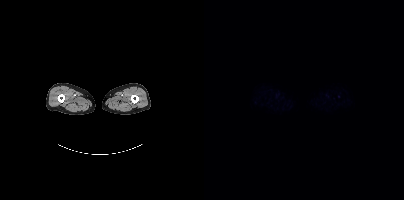
Negative for PSMA-avid disease on this slice.